Head region blanked for anonymization (face removed).
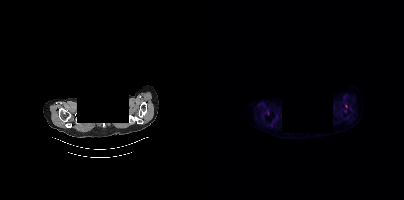
Coordinates are pixels of the whole 404×200 image, on the PET (right) panel. (showing 1 of 2 foci) Small PSMA-avid focus (2 to 4 PET voxels across) near (center x, center y): (345, 106).